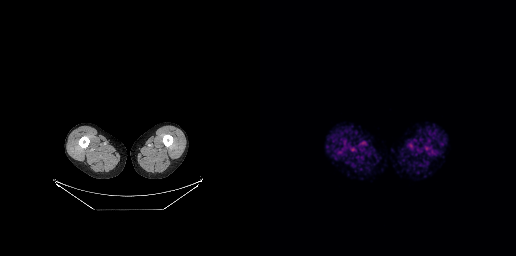
No tumor lesions annotated on this slice.